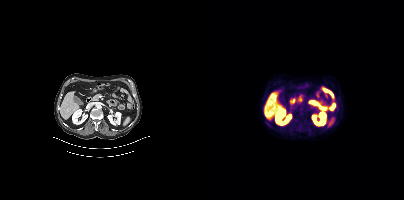
This slice has no annotated PSMA-avid lesion. Two-panel axial: CT | PSMA PET, 18F-PSMA tracer.